de-identification: face masked with black rectangle | modality: PSMA PET/CT | tracer: 18F-PSMA | view: axial | PET matrix: 200×200
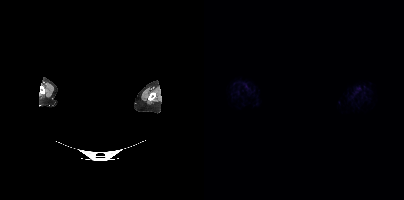
No PSMA-avid tumor lesions on this slice.